The head region is masked for de-identification.
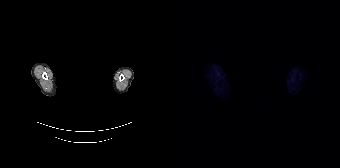
No PSMA-avid tumor lesions on this slice.